Technique: Paired axial CT (left) and PSMA PET (right), 18F-PSMA tracer. acquired on Siemens Biograph mCT Flow 20.
Note: Privacy masking over the head, with the pixels inside a rectangle set to black.
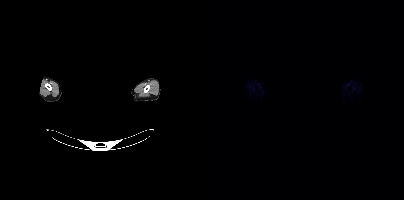
Findings: Negative for PSMA-avid disease on this slice.